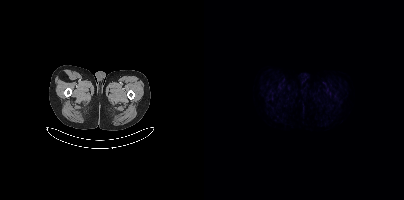
Findings: Negative for PSMA-avid disease on this slice.
- Two-panel axial: CT | PSMA PET, 18F tracer
- PET matrix 200×200, 4.1 mm in-plane voxel size